Left: CT. Right: PSMA PET, same axial level, 18F-PSMA tracer. Slice position z = -632 mm. PET matrix 200×200, 4.1 mm in-plane voxel size.
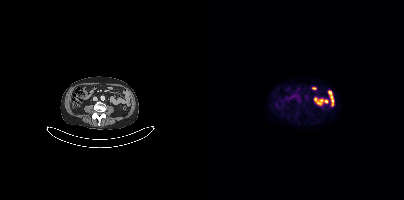
Negative for PSMA-avid disease on this slice.